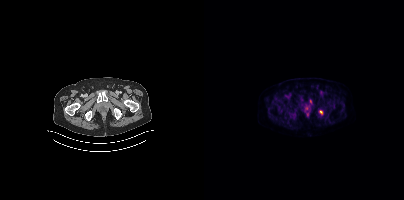
Coordinates are pixels of the whole 404×200 image, on the PET (right) panel. PSMA-avid tumor lesion bounding box (x0, y0)-(x1, y1): (310, 99)-(311, 103). Small PSMA-avid focus (2 to 4 PET voxels across) near (center x, center y): (321, 111). Two-panel axial: CT | PSMA PET, [18F]PSMA-1007 tracer.